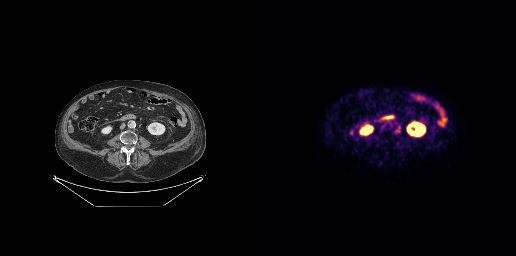
{"modality":"PSMA PET/CT","view":"axial","tracer":"18F","image_size":[516,256],"boxes_on":"pet_panel","coord_format":"x0,y0,x1,y1","partial":true,"lesion_bboxes":[],"small_foci_centers":[[397,131],[383,128]]}